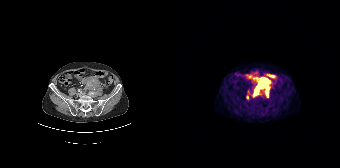
Coordinates are pixels of the whole 340×168 image, on the PET (right) panel. (showing 4 of 5 foci) PSMA-avid tumor lesion bounding boxes (x0, y0)-(x1, y1): (260, 78)-(270, 97); (253, 86)-(258, 96); (255, 77)-(259, 80). Small PSMA-avid focus (2 to 4 PET voxels across) near (center x, center y): (247, 97).
modality: PSMA PET/CT | tracer: 68Ga-PSMA | view: axial | PET matrix: 168×168